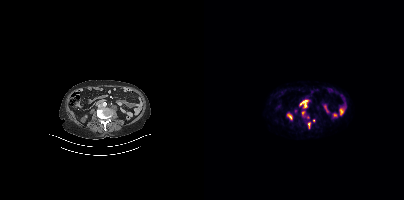
Coordinates are pixels of the whole 404×200 image, on the PET (right) panel. PSMA-avid tumor lesion bounding boxes (x0, y0)-(x1, y1): (303, 102)-(307, 108) | (308, 122)-(310, 128). Small PSMA-avid foci (2 to 4 PET voxels across) near (center x, center y): (295, 110) | (303, 113) | (313, 120).